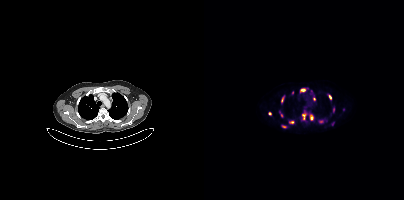
modality: PSMA PET/CT | tracer: 18F-PSMA | view: axial
Coordinates are pixels of the whole 404×200 image, on the PET (right) panel. PSMA-avid tumor lesion bounding boxes (x0, y0)-(x1, y1): (310, 114)-(313, 120) | (300, 88)-(305, 91) | (302, 114)-(305, 119) | (319, 120)-(323, 122) | (289, 121)-(293, 123) | (333, 108)-(334, 112) | (281, 97)-(283, 102). Small PSMA-avid foci (2 to 4 PET voxels across) near (center x, center y): (314, 98) | (283, 126) | (330, 97) | (292, 92) | (281, 115) | (269, 113) | (343, 109).